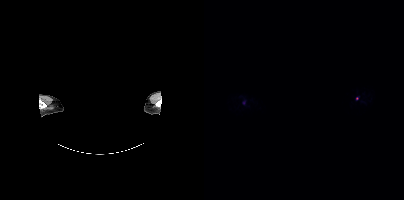
{"modality":"PSMA PET/CT","view":"axial","tracer":"[18F]PSMA-1007","image_size":[404,200],"boxes_on":"pet_panel","coord_format":"x0,y0,x1,y1","deidentification":"facial region redacted","lesion_bboxes":[[242,100,245,104]],"small_foci_centers":[[357,98]]}